Technique: Left: CT. Right: PSMA PET, same axial level, [18F]PSMA-1007 tracer.
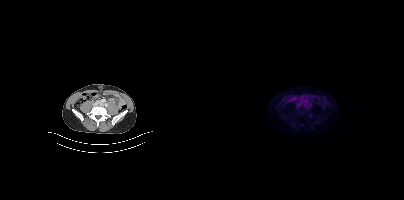
Findings: This slice has no annotated PSMA-avid lesion.